Technique: Two-panel axial: CT | PSMA PET, [68Ga]Ga-PSMA-11 tracer. slice position z = -979 mm.
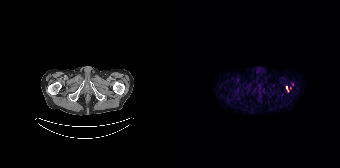
Findings: Coordinates are pixels of the whole 340×168 image, on the PET (right) panel. Small PSMA-avid focus (2 to 4 PET voxels across) near (center x, center y): (286, 87).